modality: PSMA PET/CT | tracer: 18F-PSMA | view: axial
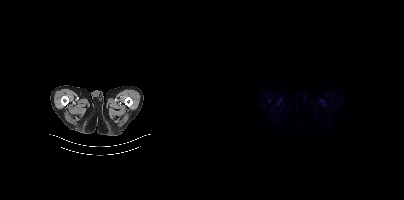
Negative for PSMA-avid disease on this slice.